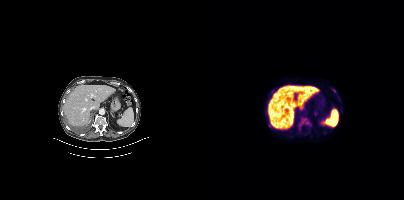
- Paired axial CT (left) and PSMA PET (right), [18F]PSMA-1007 tracer
Findings: Coordinates are pixels of the whole 404×200 image, on the PET (right) panel. PSMA-avid tumor lesion bounding box (x0,y0,x1,y1): [301,118,308,124].